Technique: Two-panel axial: CT | PSMA PET, 18F-PSMA tracer.
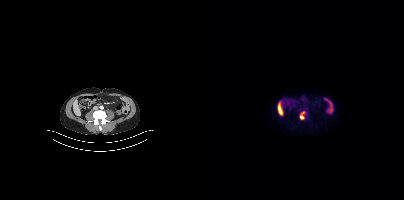
Findings: Coordinates are pixels of the whole 404×200 image, on the PET (right) panel. PSMA-avid tumor lesion bounding box (x0, y0)-(x1, y1): (300, 112)-(304, 119).